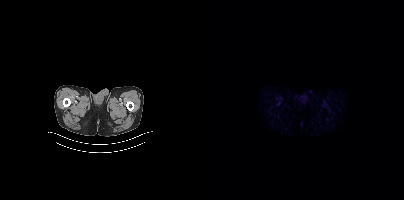
Findings: No PSMA-avid tumor lesions on this slice.
- Left: CT. Right: PSMA PET, same axial level, 18F-PSMA tracer
- acquired on Siemens Biograph mCT Flow 20
- slice position z = -1694 mm
- PET matrix 200×200, 4.1 mm in-plane voxel size